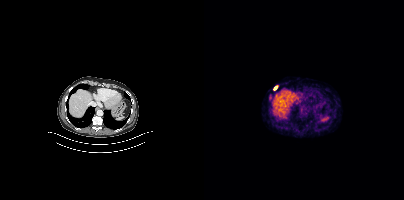
{"modality":"PSMA PET/CT","view":"axial","tracer":"68Ga-PSMA","image_size":[404,200],"boxes_on":"pet_panel","coord_format":"x0,y0,x1,y1","lesion_bboxes":[],"small_foci_centers":[[275,87]]}